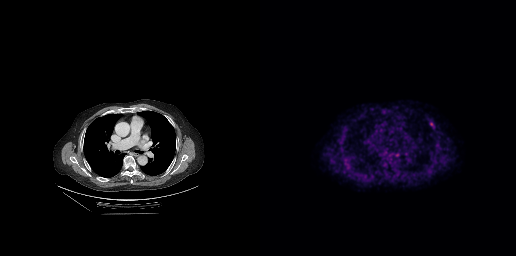
modality: PSMA PET/CT | tracer: 18F-PSMA | view: axial | PET matrix: 256×256
Coordinates are pixels of the whole 516×256 image, on the PET (right) panel. PSMA-avid tumor lesion bounding boxes (x0,y0,x1,y1): [342,160,351,168]; [429,122,434,128]; [340,147,343,152].